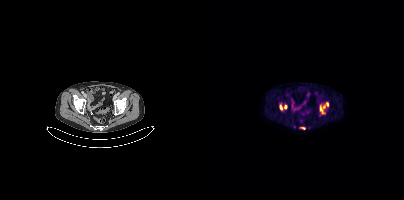
modality: PSMA PET/CT | tracer: [18F]PSMA-1007 | view: axial
Coordinates are pixels of the whole 404×200 image, on the PET (right) panel. PSMA-avid tumor lesion bounding boxes (x0,y0,x1,y1): [320,102,328,114], [279,105,282,110], [300,127,305,129]. Small PSMA-avid focus (2 to 4 PET voxels across) near (center x, center y): (285, 106).